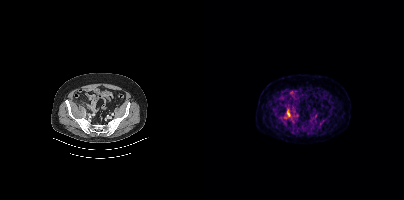
- Two-panel axial: CT | PSMA PET, 18F tracer
- acquired on Siemens Biograph mCT Flow 20
Findings: Coordinates are pixels of the whole 404×200 image, on the PET (right) panel. PSMA-avid tumor lesion bounding box (x0,y0,x1,y1): [284,109,290,118].